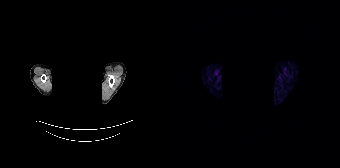
Any black rectangle over the head is a privacy mask, not anatomy.
No tumor lesions annotated on this slice.